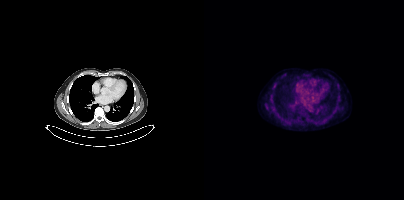
This slice has no annotated PSMA-avid lesion.